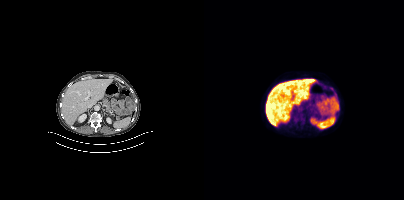
Findings: No PSMA-avid tumor lesions on this slice.
Technique: Paired axial CT (left) and PSMA PET (right), [18F]PSMA-1007 tracer. acquired on Siemens Biograph mCT Flow 20. slice 224 of 415. PET matrix 200×200, 4.1 mm in-plane voxel size.